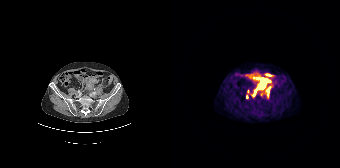
Coordinates are pixels of the whole 340×168 image, on the PET (right) panel. (showing 6 of 7 foci) PSMA-avid tumor lesion bounding boxes (x0,y0,x1,y1): [255,75,269,88] [266,83,272,95]. Small PSMA-avid foci (2 to 4 PET voxels across) near (center x, center y): (255, 90) (248, 91) (253, 95) (246, 97).